Technique: Paired axial CT (left) and PSMA PET (right), [68Ga]Ga-PSMA-11 tracer. acquired on Siemens Biograph 64-4R TruePoint. slice 53 of 195. PET matrix 168×168, 4.1 mm in-plane voxel size.
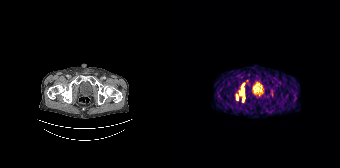
Findings: Coordinates are pixels of the whole 340×168 image, on the PET (right) panel. PSMA-avid tumor lesion bounding boxes (x0, y0)-(x1, y1): (242, 83)-(244, 93) / (243, 96)-(244, 101). Small PSMA-avid foci (2 to 4 PET voxels across) near (center x, center y): (237, 97) / (247, 80).